Two-panel axial: CT | PSMA PET, 68Ga-PSMA tracer. Acquired on Siemens Biograph 64-4R TruePoint. Slice 148 of 195. PET matrix 168×168, 4.1 mm in-plane voxel size.
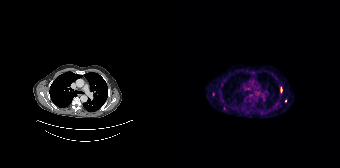
Coordinates are pixels of the whole 340×168 image, on the PET (right) panel. PSMA-avid tumor lesion bounding boxes (partial; 1 more focus not listed):
| # | x0 | y0 | x1 | y1 |
|---|---|---|---|---|
| 1 | 281 | 87 | 282 | 92 |
Small PSMA-avid focus (2 to 4 PET voxels across) near (center x, center y): (285, 100).